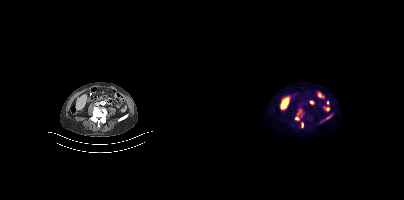
Coordinates are pixels of the whole 404×200 image, on the PET (right) panel. PSMA-avid tumor lesion bounding boxes (x0, y0)-(x1, y1): (295, 109)-(303, 120) | (323, 114)-(332, 121) | (301, 122)-(303, 127).